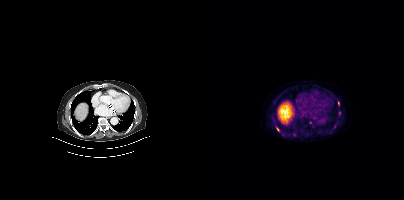
Coordinates are pixels of the whole 404×200 image, on the PET (right) panel. PSMA-avid tumor lesion bounding boxes:
| # | x0 | y0 | x1 | y1 |
|---|---|---|---|---|
| 1 | 276 | 127 | 279 | 131 |
| 2 | 334 | 124 | 336 | 128 |
| 3 | 338 | 101 | 339 | 105 |
Small PSMA-avid foci (2 to 4 PET voxels across) near (center x, center y): (294, 135); (339, 112); (310, 122); (312, 126).
Left: CT. Right: PSMA PET, same axial level, 18F-PSMA tracer. PET matrix 200×200, 4.1 mm in-plane voxel size.